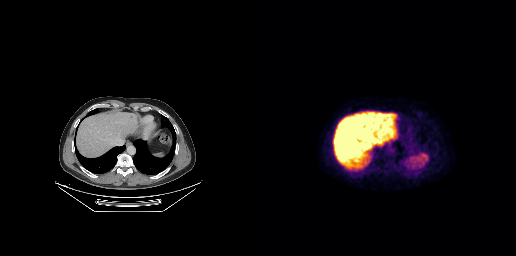
Paired axial CT (left) and PSMA PET (right), 18F-PSMA tracer. Slice position z = -328 mm. This slice has no annotated PSMA-avid lesion.